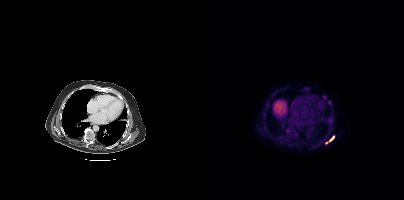
Two-panel axial: CT | PSMA PET, 18F-PSMA tracer. Acquired on Siemens Biograph mCT Flow 20. Slice 283 of 431.
Coordinates are pixels of the whole 404×200 image, on the PET (right) panel. PSMA-avid tumor lesion bounding boxes (partial; 1 more focus not listed):
| # | x0 | y0 | x1 | y1 |
|---|---|---|---|---|
| 1 | 329 | 136 | 334 | 141 |